modality: PSMA PET/CT | tracer: [18F]PSMA-1007 | view: axial | PET matrix: 200×200
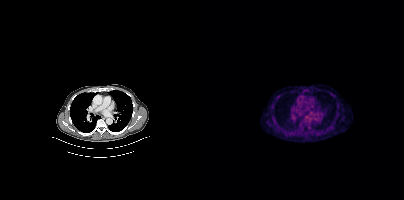
No tumor lesions annotated on this slice.